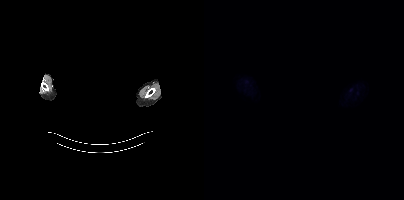
{"modality":"PSMA PET/CT","view":"axial","tracer":"18F-PSMA","image_size":[404,200],"boxes_on":"pet_panel","coord_format":"x0,y0,x1,y1","psma_avid_lesions":false,"deidentification":"rectangular block over head set to black"}